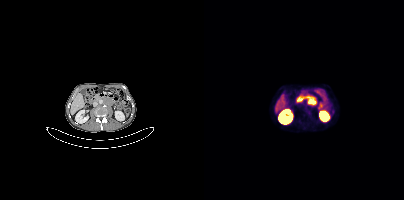
modality: PSMA PET/CT | tracer: 68Ga | view: axial | PET matrix: 200×200
Coordinates are pixels of the whole 404×200 image, on the PET (right) panel. PSMA-avid tumor lesion bounding box (x0,y0,x1,y1): [305,95,316,105].